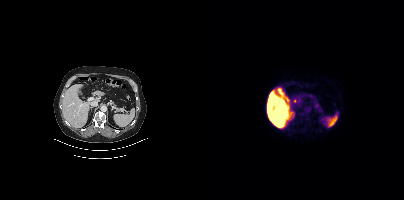
No PSMA-avid tumor lesions on this slice.
modality: PSMA PET/CT | tracer: [18F]PSMA-1007 | view: axial